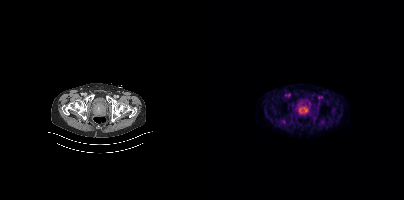
modality: PSMA PET/CT | tracer: 18F | view: axial | PET matrix: 200×200
Coordinates are pixels of the whole 404×200 image, on the PET (right) panel. PSMA-avid tumor lesion bounding box (x0, y0)-(x1, y1): (297, 104)-(310, 115).